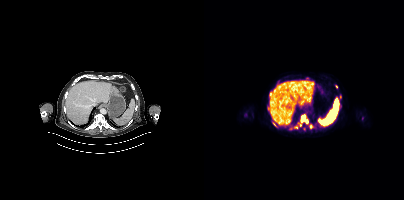
Findings: Coordinates are pixels of the whole 404×200 image, on the PET (right) panel. PSMA-avid tumor lesion bounding boxes (x1, y1, x2, y2): x1=301 y1=114 x2=308 y2=123 / x1=309 y1=124 x2=312 y2=128 / x1=272 y1=122 x2=276 y2=126 / x1=267 y1=106 x2=268 y2=110. Small PSMA-avid foci (2 to 4 PET voxels across) near (center x, center y): (336, 86) / (270, 93) / (300, 125) / (340, 96) / (296, 127) / (290, 128).
- Left: CT. Right: PSMA PET, same axial level, 18F tracer
- slice position z = -1112 mm